Two-panel axial: CT | PSMA PET, 68Ga-PSMA tracer. Slice 239 of 385. PET matrix 200×200, 4.1 mm in-plane voxel size.
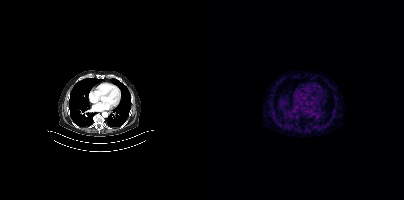
Negative for PSMA-avid disease on this slice.